Technique: Left: CT. Right: PSMA PET, same axial level, 68Ga-PSMA tracer. acquired on Siemens Biograph 64-4R TruePoint.
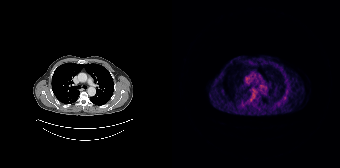
Findings: This slice has no annotated PSMA-avid lesion.